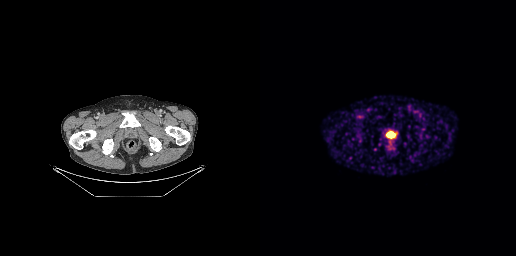
Left: CT. Right: PSMA PET, same axial level, [68Ga]Ga-PSMA-11 tracer.
Coordinates are pixels of the whole 516×256 image, on the PET (right) panel. PSMA-avid tumor lesion bounding boxes:
| # | x0 | y0 | x1 | y1 |
|---|---|---|---|---|
| 1 | 386 | 131 | 394 | 137 |